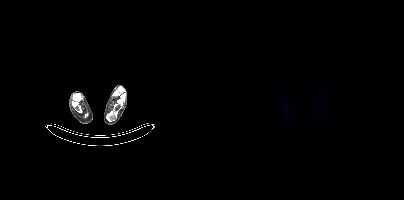
{"modality":"PSMA PET/CT","view":"axial","tracer":"18F-PSMA","image_size":[404,200],"boxes_on":"pet_panel","coord_format":"x0,y0,x1,y1","psma_avid_lesions":false}